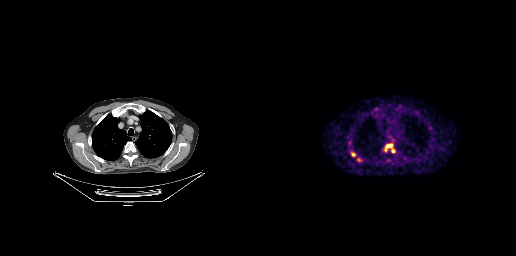
Findings: Coordinates are pixels of the whole 516×256 image, on the PET (right) panel. PSMA-avid tumor lesion bounding boxes (x0,y0,x1,y1): [386,144,392,147]; [357,157,362,162]. Small PSMA-avid foci (2 to 4 PET voxels across) near (center x, center y): (385, 150); (353, 154); (376, 109); (393, 151).
Technique: Two-panel axial: CT | PSMA PET, [68Ga]Ga-PSMA-11 tracer.